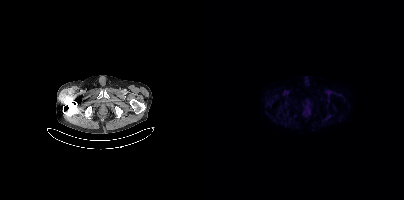
Findings: No tumor lesions annotated on this slice.
- Two-panel axial: CT | PSMA PET, 18F-PSMA tracer
- acquired on Siemens Biograph mCT Flow 20
- PET matrix 200×200, 4.1 mm in-plane voxel size